modality: PSMA PET/CT | tracer: 18F | view: axial | PET matrix: 256×256 | deidentification: privacy mask over head
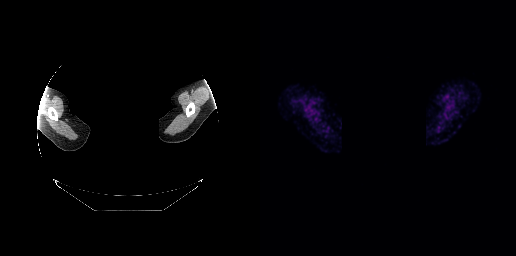
This slice has no annotated PSMA-avid lesion.